Paired axial CT (left) and PSMA PET (right), 68Ga tracer. Acquired on GE Discovery 690. Slice position z = -946 mm.
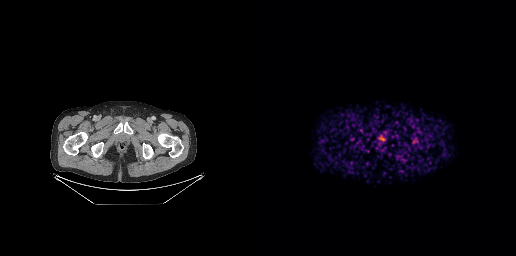
Negative for PSMA-avid disease on this slice.